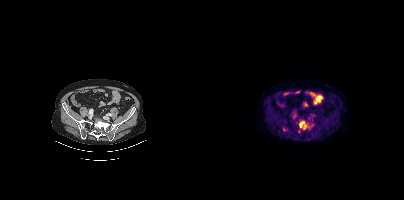
Findings: Coordinates are pixels of the whole 404×200 image, on the PET (right) panel. PSMA-avid tumor lesion bounding box (x0, y0)-(x1, y1): (299, 121)-(304, 127). Small PSMA-avid foci (2 to 4 PET voxels across) near (center x, center y): (305, 126) | (283, 129).
Technique: Two-panel axial: CT | PSMA PET, 18F tracer. slice position z = -775 mm.